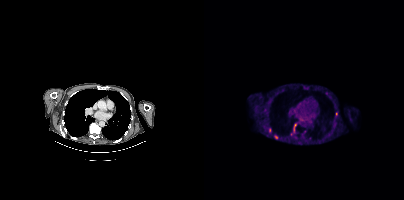
Coordinates are pixels of the whole 404×200 image, on the PET (right) panel. (showing 3 of 6 foci) PSMA-avid tumor lesion bounding box (x0, y0)-(x1, y1): (294, 124)-(296, 131). Small PSMA-avid foci (2 to 4 PET voxels across) near (center x, center y): (276, 137); (269, 130). Paired axial CT (left) and PSMA PET (right), 18F-PSMA tracer. Acquired on Siemens Biograph mCT Flow 20. Slice position z = -1032 mm. PET matrix 200×200, 4.1 mm in-plane voxel size.